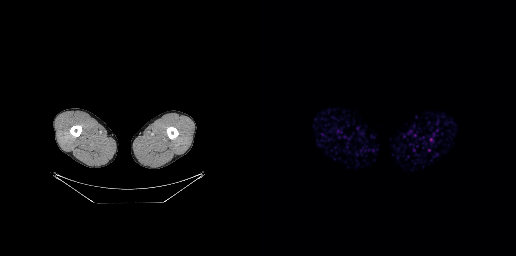
Findings: This slice has no annotated PSMA-avid lesion.
- Paired axial CT (left) and PSMA PET (right), 18F tracer
- slice 5 of 299